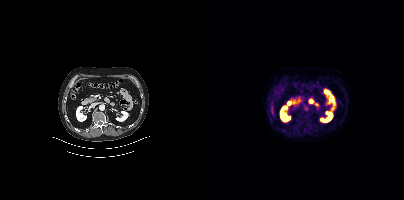
Paired axial CT (left) and PSMA PET (right), 18F tracer. Acquired on Siemens Biograph mCT Flow 20. PET matrix 200×200, 4.1 mm in-plane voxel size. No tumor lesions annotated on this slice.